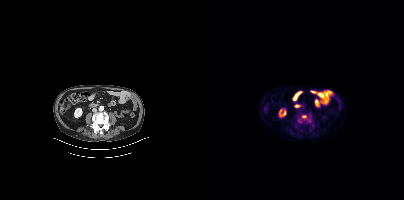
{"modality":"PSMA PET/CT","view":"axial","tracer":"18F","image_size":[404,200],"boxes_on":"pet_panel","coord_format":"x0,y0,x1,y1","partial":true,"lesion_bboxes":[]}